A rectangular block over the head has been blanked out for de-identification. Two-panel axial: CT | PSMA PET, 18F tracer. PET matrix 200×200, 4.1 mm in-plane voxel size.
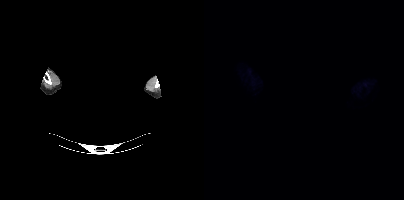
No tumor lesions annotated on this slice.